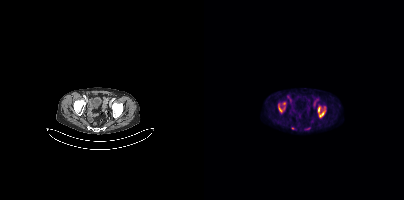
Coordinates are pixels of the whole 404×200 image, on the PET (right) panel. PSMA-avid tumor lesion bounding boxes (x0,y0,x1,y1): [318,106,325,117] [278,104,285,112]. Small PSMA-avid focus (2 to 4 PET voxels across) near (center x, center y): (284, 103).